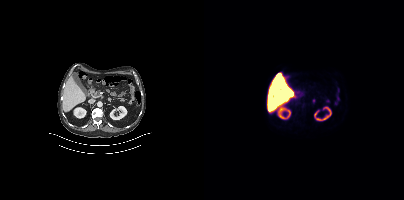
modality: PSMA PET/CT | tracer: 18F-PSMA | view: axial
No tumor lesions annotated on this slice.